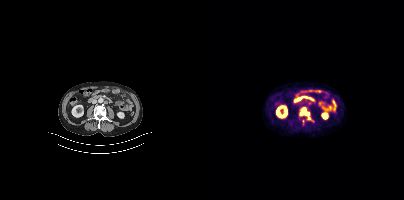
Coordinates are pixels of the whole 404×200 image, on the PET (right) panel. (showing 1 of 2 foci) PSMA-avid tumor lesion bounding box (x0,y0,x1,y1): [299,107,310,119].
modality: PSMA PET/CT | tracer: [18F]PSMA-1007 | view: axial | PET matrix: 200×200